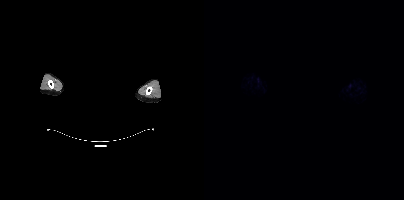
A rectangle over the head was blacked out to remove identifiable facial features. Two-panel axial: CT | PSMA PET, 18F tracer. No tumor lesions annotated on this slice.